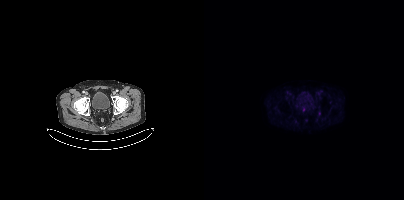
Coordinates are pixels of the whole 404×200 image, on the PET (right) panel. Small PSMA-avid foci (2 to 4 PET voxels across) near (center x, center y): (303, 109), (319, 113). Left: CT. Right: PSMA PET, same axial level, 18F-PSMA tracer.